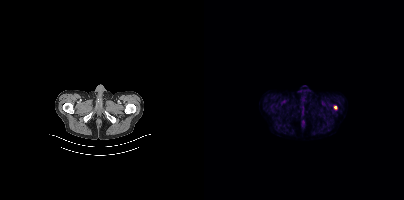
Coordinates are pixels of the whole 404×200 image, on the PET (right) panel. Small PSMA-avid focus (2 to 4 PET voxels across) near (center x, center y): (335, 107).
modality: PSMA PET/CT | tracer: [18F]PSMA-1007 | view: axial | PET matrix: 200×200